Technique: Paired axial CT (left) and PSMA PET (right), 18F tracer. slice position z = -596 mm.
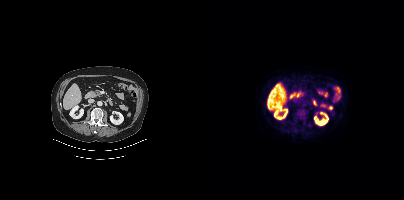
Findings: This slice has no annotated PSMA-avid lesion.